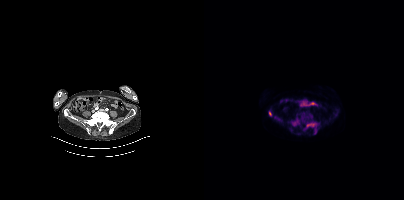
Coordinates are pixels of the whole 404×200 image, on the PET (right) panel. (showing 3 of 4 foci) PSMA-avid tumor lesion bounding boxes (x1, y1, x2, y2): x1=306 y1=122 x2=317 y2=133 / x1=291 y1=120 x2=298 y2=126 / x1=269 y1=112 x2=271 y2=116. Paired axial CT (left) and PSMA PET (right), 18F-PSMA tracer. Slice position z = -1300 mm.